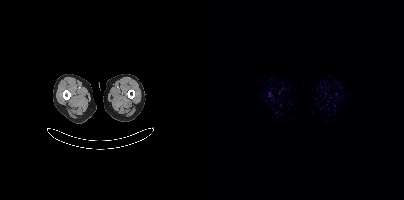
- Two-panel axial: CT | PSMA PET, 18F-PSMA tracer
- acquired on Siemens Biograph mCT Flow 20
- slice 2 of 407
- PET matrix 200×200, 4.1 mm in-plane voxel size
Findings: Only PSMA-avid lesion pieces thinner than 2 PET voxels on this slice (not listed).